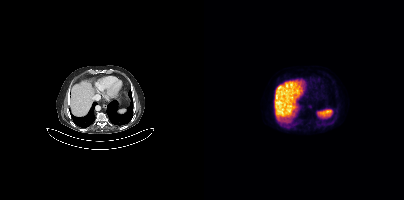
No PSMA-avid tumor lesions on this slice.